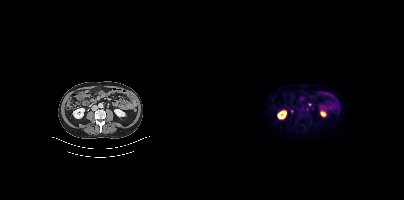
Coordinates are pixels of the whole 404×200 image, on the PET (right) panel. Small PSMA-avid focus (2 to 4 PET voxels across) near (center x, center y): (309, 104).